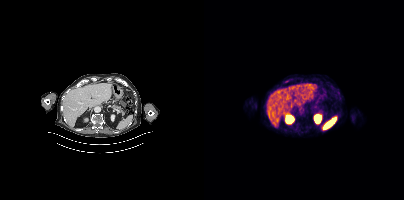
- Two-panel axial: CT | PSMA PET, [18F]PSMA-1007 tracer
- acquired on Siemens Biograph mCT Flow 20
Findings: Coordinates are pixels of the whole 404×200 image, on the PET (right) panel. Small PSMA-avid focus (2 to 4 PET voxels across) near (center x, center y): (286, 81).